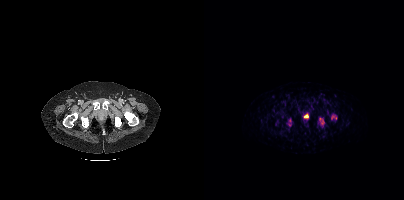
Left: CT. Right: PSMA PET, same axial level, 68Ga tracer. Coordinates are pixels of the whole 404×200 image, on the PET (right) panel. PSMA-avid tumor lesion bounding boxes (x0, y0)-(x1, y1): (319, 118)-(324, 124) | (304, 114)-(308, 117).